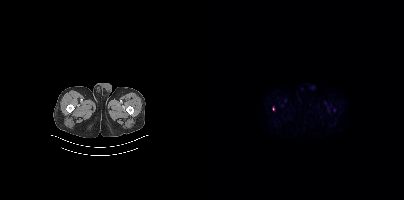
- Left: CT. Right: PSMA PET, same axial level, 18F-PSMA tracer
- acquired on Siemens Biograph mCT Flow 20
Findings: Coordinates are pixels of the whole 404×200 image, on the PET (right) panel. Small PSMA-avid focus (2 to 4 PET voxels across) near (center x, center y): (273, 108).